Paired axial CT (left) and PSMA PET (right), 18F-PSMA tracer.
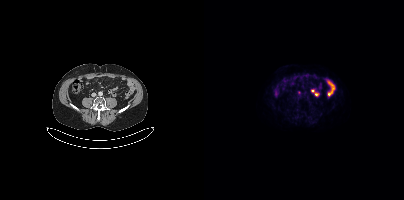
Coordinates are pixels of the whole 404×200 image, on the PET (right) panel. Small PSMA-avid focus (2 to 4 PET voxels across) near (center x, center y): (299, 92).